- Left: CT. Right: PSMA PET, same axial level, 18F tracer
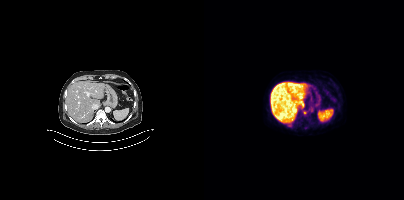
Findings: Coordinates are pixels of the whole 404×200 image, on the PET (right) panel. PSMA-avid tumor lesion bounding box (x0, y0)-(x1, y1): (303, 110)-(306, 114).